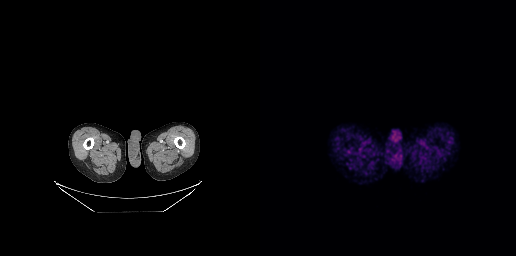
Findings: No tumor lesions annotated on this slice.
- Left: CT. Right: PSMA PET, same axial level, 68Ga tracer
- acquired on GE Discovery 690